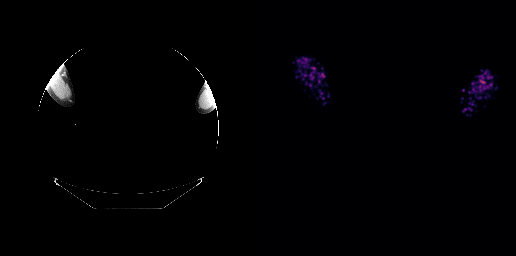
Any black rectangle over the head is a privacy mask, not anatomy.
No tumor lesions annotated on this slice.